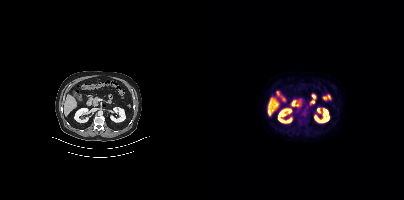
Negative for PSMA-avid disease on this slice.